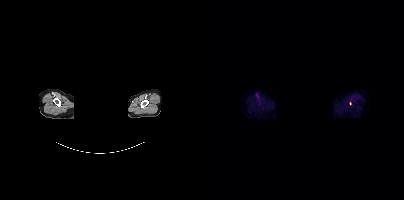
Findings: Coordinates are pixels of the whole 404×200 image, on the PET (right) panel. Small PSMA-avid focus (2 to 4 PET voxels across) near (center x, center y): (350, 103).
Technique: Two-panel axial: CT | PSMA PET, [18F]PSMA-1007 tracer. PET matrix 200×200, 4.1 mm in-plane voxel size.
Note: Facial anatomy redacted by setting a rectangular region of the head to black.